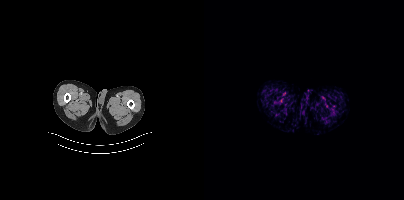
- Paired axial CT (left) and PSMA PET (right), 18F-PSMA tracer
- acquired on Siemens Biograph mCT Flow 20
Findings: Negative for PSMA-avid disease on this slice.